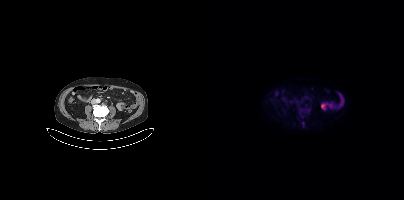
Technique: Paired axial CT (left) and PSMA PET (right), 18F tracer. acquired on Siemens Biograph mCT Flow 20. PET matrix 200×200, 4.1 mm in-plane voxel size.
Findings: Only PSMA-avid lesion pieces thinner than 2 PET voxels on this slice (not listed).